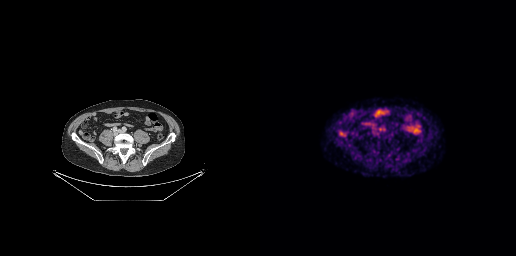
Coordinates are pixels of the whole 516×256 image, on the PET (right) panel. Small PSMA-avid focus (2 to 4 PET voxels across) near (center x, center y): (379, 128). Two-panel axial: CT | PSMA PET, 18F tracer. Slice position z = -583 mm.